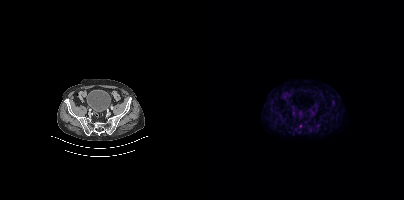
Paired axial CT (left) and PSMA PET (right), 18F tracer. No tumor lesions annotated on this slice.